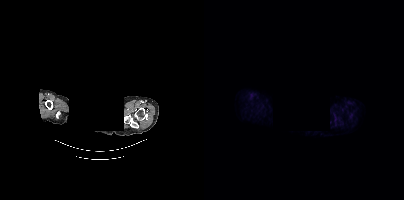
The head region is masked for de-identification. Left: CT. Right: PSMA PET, same axial level, [18F]PSMA-1007 tracer. Acquired on Siemens Biograph mCT Flow 20. Slice position z = -295 mm. Negative for PSMA-avid disease on this slice.